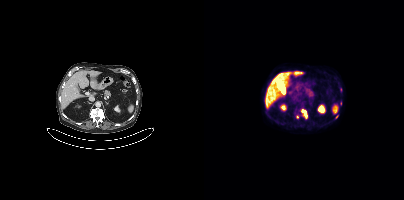
Coordinates are pixels of the whole 404×200 image, on the PET (right) panel. (showing 3 of 5 foci) PSMA-avid tumor lesion bounding box (x0,y0,x1,y1): [301,109,307,118]. Small PSMA-avid foci (2 to 4 PET voxels across) near (center x, center y): (337, 116) (297, 116).